modality: PSMA PET/CT | tracer: 18F | view: axial | de-identification: face masked with black rectangle
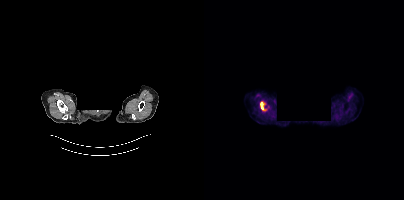
Coordinates are pixels of the whole 404×200 image, on the PET (right) panel. PSMA-avid tumor lesion bounding box (x0,y0,x1,y1): [260,102,263,109].